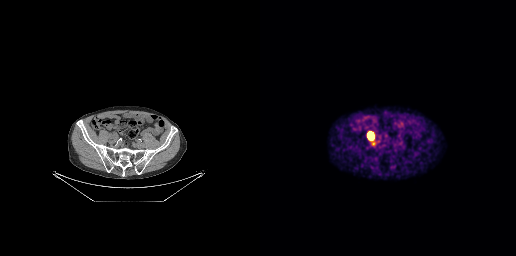
Coordinates are pixels of the whole 516×256 image, on the PET (right) panel. PSMA-avid tumor lesion bounding box (x0,y0,x1,y1): [368,133,372,138].
modality: PSMA PET/CT | tracer: 68Ga | view: axial